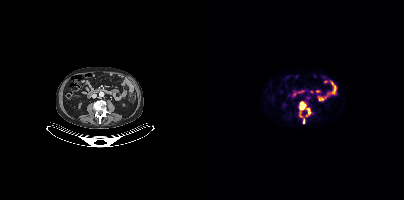
Coordinates are pixels of the whole 404×200 image, on the PET (right) panel. PSMA-avid tumor lesion bounding boxes (x0,y0,x1,y1): [299,102,305,123], [307,108,310,113]. Small PSMA-avid focus (2 to 4 PET voxels across) near (center x, center y): (306, 115).